Two-panel axial: CT | PSMA PET, [18F]PSMA-1007 tracer. Slice 92 of 466.
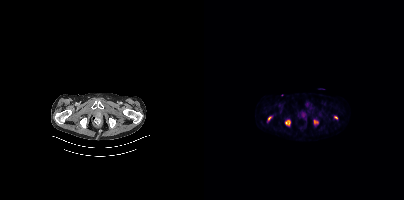
Coordinates are pixels of the whole 404×200 image, on the PET (right) panel. PSMA-avid tumor lesion bounding boxes (x1, y1, x2, y2): x1=285 y1=120 x2=290 y2=125; x1=314 y1=120 x2=318 y2=124. Small PSMA-avid foci (2 to 4 PET voxels across) near (center x, center y): (269, 118); (336, 117).